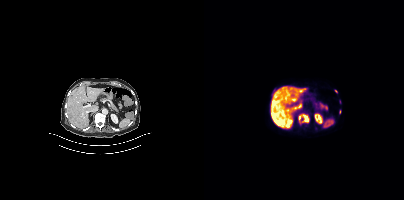
{"image_size":[404,200],"boxes_on":"pet_panel","coord_format":"x0,y0,x1,y1","lesion_bboxes":[[271,112,279,123],[303,115,308,121],[298,88,303,92]],"small_foci_centers":[[288,92],[299,117],[335,91],[339,112]],"modality":"PSMA PET/CT","view":"axial","tracer":"18F-PSMA"}